Two-panel axial: CT | PSMA PET, 18F-PSMA tracer. Slice 199 of 299.
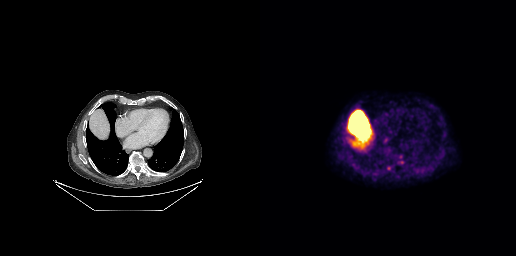
Coordinates are pixels of the whole 516×256 image, on the PET (right) panel. Small PSMA-avid focus (2 to 4 PET voxels across) near (center x, center y): (388, 168).